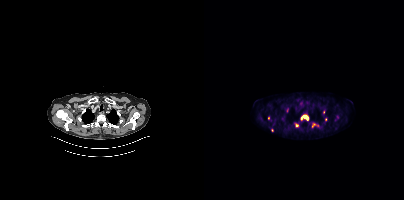
Findings: Coordinates are pixels of the whole 404×200 image, on the PET (right) panel. PSMA-avid tumor lesion bounding boxes (x0,y0,x1,y1): [300,114,309,120]; [295,123,298,127]. Small PSMA-avid foci (2 to 4 PET voxels across) near (center x, center y): (313, 125); (323, 112); (268, 118); (325, 119); (272, 130).
Technique: Two-panel axial: CT | PSMA PET, [18F]PSMA-1007 tracer. acquired on Siemens Biograph mCT Flow 20.